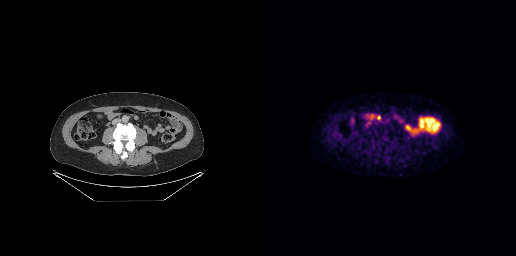
Coordinates are pixels of the whole 516×256 image, on the PET (right) panel. PSMA-avid tumor lesion bounding box (x1, y1, x2, y2): x1=377 y1=115 x2=380 y2=119.